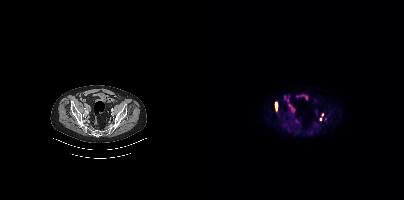
Coordinates are pixels of the whole 404×200 image, on the PET (right) panel. PSMA-avid tumor lesion bounding box (x0,y0,x1,y1): [275,102,277,110]. Small PSMA-avid foci (2 to 4 PET voxels across) near (center x, center y): (320, 119) (322, 114).